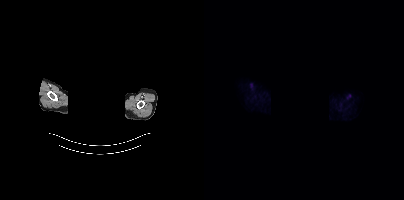
Left: CT. Right: PSMA PET, same axial level, [18F]PSMA-1007 tracer. Slice 415 of 466. PET matrix 200×200, 4.1 mm in-plane voxel size. Facial anatomy redacted by setting a rectangular region of the head to black. No PSMA-avid tumor lesions on this slice.